Paired axial CT (left) and PSMA PET (right), 18F tracer. Slice position z = -240 mm. PET matrix 200×200, 4.1 mm in-plane voxel size.
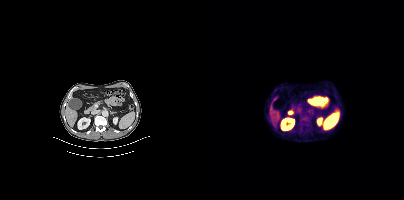
Coordinates are pixels of the whole 404×200 image, on the PET (right) panel. PSMA-avid tumor lesion bounding box (x0,y0,x1,y1): [299,115,310,126].